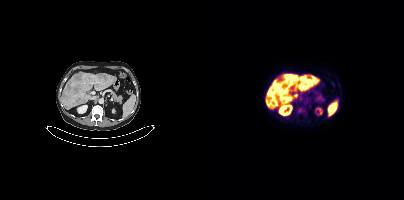
{"modality":"PSMA PET/CT","view":"axial","tracer":"[18F]PSMA-1007","image_size":[404,200],"boxes_on":"pet_panel","coord_format":"x0,y0,x1,y1","partial":true,"lesion_bboxes":[[295,75,306,81],[274,83,280,90],[298,108,302,112]],"small_foci_centers":[[302,86]]}